Left: CT. Right: PSMA PET, same axial level, 68Ga-PSMA tracer. Acquired on Siemens Biograph mCT Flow 20. PET matrix 200×200, 4.1 mm in-plane voxel size. Facial anatomy redacted by setting a rectangular region of the head to black.
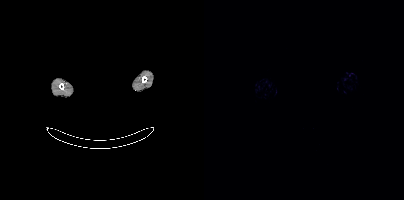
No tumor lesions annotated on this slice.